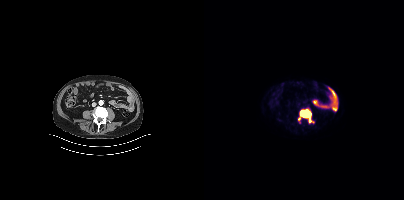
Left: CT. Right: PSMA PET, same axial level, 18F-PSMA tracer. PET matrix 200×200, 4.1 mm in-plane voxel size.
Coordinates are pixels of the whole 404×200 image, on the PET (right) panel. PSMA-avid tumor lesion bounding boxes:
| # | x0 | y0 | x1 | y1 |
|---|---|---|---|---|
| 1 | 300 | 109 | 314 | 122 |
| 2 | 298 | 118 | 300 | 123 |